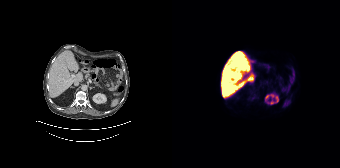
No tumor lesions annotated on this slice.